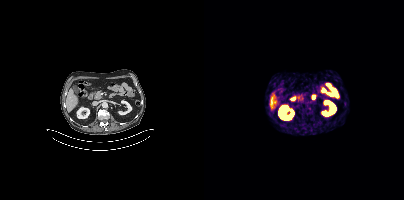
- Two-panel axial: CT | PSMA PET, 68Ga tracer
- PET matrix 200×200, 4.1 mm in-plane voxel size
Findings: No tumor lesions annotated on this slice.